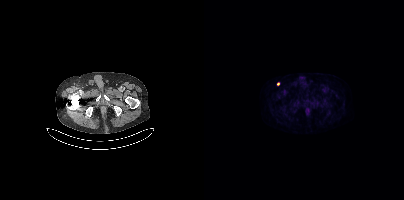
Paired axial CT (left) and PSMA PET (right), 18F tracer. Slice position z = -122 mm. Coordinates are pixels of the whole 404×200 image, on the PET (right) panel. Small PSMA-avid focus (2 to 4 PET voxels across) near (center x, center y): (277, 83).